- Two-panel axial: CT | PSMA PET, 18F-PSMA tracer
- PET matrix 200×200, 4.1 mm in-plane voxel size
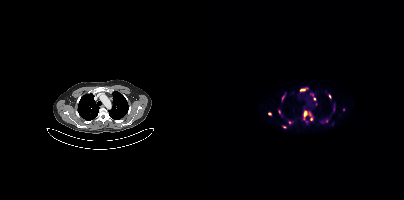
Findings: Coordinates are pixels of the whole 404×200 image, on the PET (right) panel. (showing 14 of 16 foci) PSMA-avid tumor lesion bounding boxes (x0, y0)-(x1, y1): (304, 111)-(311, 116) | (300, 88)-(307, 91) | (333, 105)-(334, 111). Small PSMA-avid foci (2 to 4 PET voxels across) near (center x, center y): (311, 118) | (284, 127) | (312, 94) | (279, 111) | (314, 99) | (329, 96) | (283, 97) | (269, 113) | (289, 122) | (343, 109) | (326, 120).